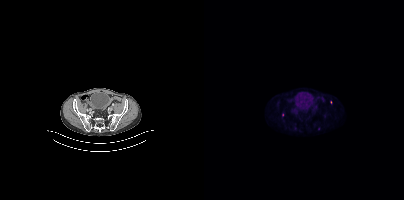
- Paired axial CT (left) and PSMA PET (right), [18F]PSMA-1007 tracer
- slice 95 of 405
Findings: Only PSMA-avid lesion pieces thinner than 2 PET voxels on this slice (not listed).